De-identified by setting a box covering the face to black before release. Paired axial CT (left) and PSMA PET (right), 68Ga tracer. Slice position z = -517 mm. PET matrix 200×200, 4.1 mm in-plane voxel size.
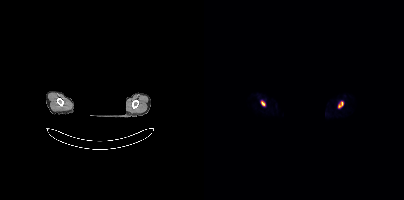
Coordinates are pixels of the whole 404×200 image, on the PET (right) panel. PSMA-avid tumor lesion bounding boxes:
| # | x0 | y0 | x1 | y1 |
|---|---|---|---|---|
| 1 | 338 | 102 | 343 | 107 |
| 2 | 261 | 101 | 264 | 105 |